modality: PSMA PET/CT | tracer: 18F | view: axial
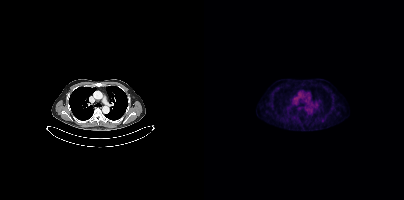
Coordinates are pixels of the whole 404×200 image, on the PET (right) panel. PSMA-avid tumor lesion bounding box (x0,y0,x1,y1): [321,118,324,122].